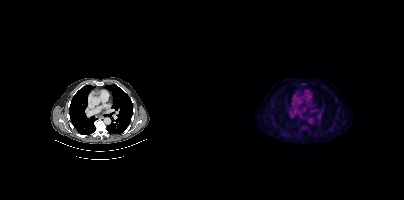
Findings: No PSMA-avid tumor lesions on this slice.
- Two-panel axial: CT | PSMA PET, [18F]PSMA-1007 tracer
- acquired on Siemens Biograph mCT Flow 20
- PET matrix 200×200, 4.1 mm in-plane voxel size